Left: CT. Right: PSMA PET, same axial level, 18F tracer. Slice 223 of 377. PET matrix 200×200, 4.1 mm in-plane voxel size.
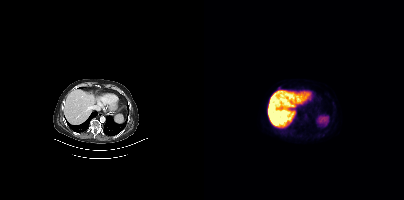
Only PSMA-avid lesion pieces thinner than 2 PET voxels on this slice (not listed).